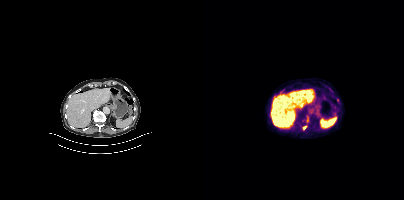
{"modality":"PSMA PET/CT","view":"axial","tracer":"18F-PSMA","image_size":[404,200],"boxes_on":"pet_panel","coord_format":"x0,y0,x1,y1","lesion_bboxes":[],"small_foci_centers":[[304,127]]}